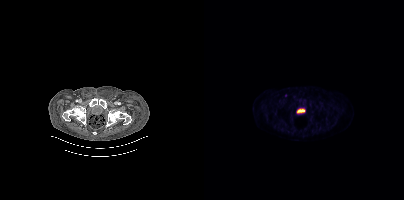
{"modality":"PSMA PET/CT","view":"axial","tracer":"[18F]PSMA-1007","image_size":[404,200],"boxes_on":"pet_panel","coord_format":"x0,y0,x1,y1","lesion_bboxes":[],"small_foci_centers":[[285,95]]}